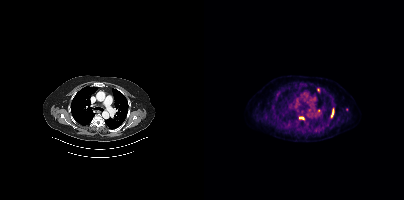
{"modality":"PSMA PET/CT","view":"axial","tracer":"[18F]PSMA-1007","image_size":[404,200],"boxes_on":"pet_panel","coord_format":"x0,y0,x1,y1","lesion_bboxes":[[317,88,319,92],[331,109,333,116]],"small_foci_centers":[[301,117],[318,110]]}